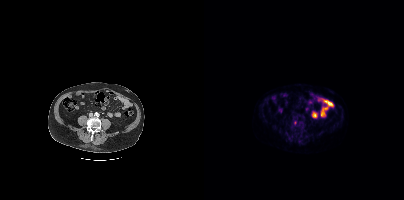
modality: PSMA PET/CT | tracer: 18F | view: axial | PET matrix: 200×200
Coordinates are pixels of the whole 404×200 image, on the PET (right) panel. Small PSMA-avid focus (2 to 4 PET voxels across) near (center x, center y): (295, 122).